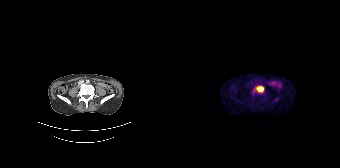
Paired axial CT (left) and PSMA PET (right), 68Ga tracer. PET matrix 168×168, 4.1 mm in-plane voxel size. Coordinates are pixels of the whole 340×168 image, on the PET (right) panel. PSMA-avid tumor lesion bounding box (x0, y0)-(x1, y1): (256, 86)-(263, 92).